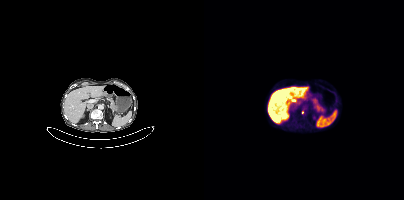
- Two-panel axial: CT | PSMA PET, 18F tracer
- slice position z = -666 mm
Findings: Coordinates are pixels of the whole 404×200 image, on the PET (right) panel. Small PSMA-avid focus (2 to 4 PET voxels across) near (center x, center y): (302, 112).